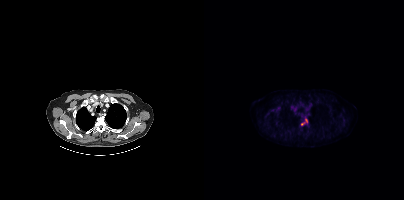
Paired axial CT (left) and PSMA PET (right), 18F tracer. Slice position z = -450 mm. Coordinates are pixels of the whole 404×200 image, on the PET (right) panel. Small PSMA-avid foci (2 to 4 PET voxels across) near (center x, center y): (306, 120) / (302, 124).